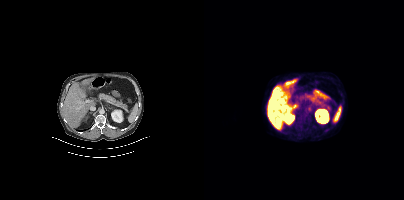
Technique: Left: CT. Right: PSMA PET, same axial level, [18F]PSMA-1007 tracer. acquired on Siemens Biograph mCT Flow 20.
Findings: Negative for PSMA-avid disease on this slice.